Technique: Paired axial CT (left) and PSMA PET (right), 18F tracer. slice position z = 282 mm.
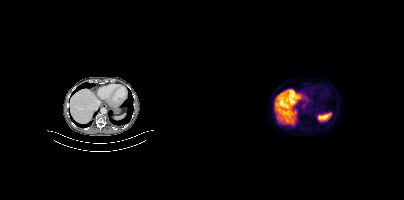
Findings: Coordinates are pixels of the whole 404×200 image, on the PET (right) panel. PSMA-avid tumor lesion bounding box (x1, y1, x2, y2): x1=291 y1=119 x2=296 y2=125.